Paired axial CT (left) and PSMA PET (right), 18F tracer. Acquired on Siemens Biograph mCT Flow 20. PET matrix 200×200, 4.1 mm in-plane voxel size.
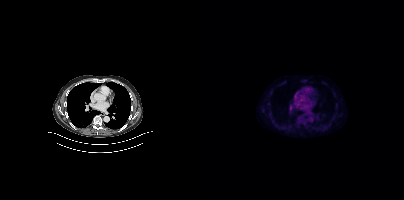
No PSMA-avid tumor lesions on this slice.